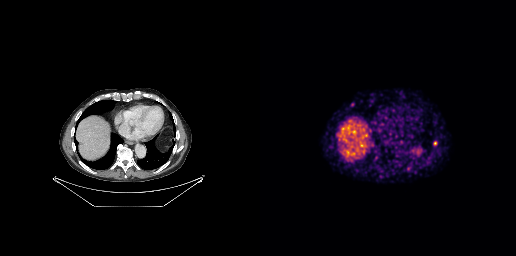
{"modality":"PSMA PET/CT","view":"axial","tracer":"68Ga","image_size":[516,256],"boxes_on":"pet_panel","coord_format":"x0,y0,x1,y1","lesion_bboxes":[],"small_foci_centers":[[352,104],[435,143]]}